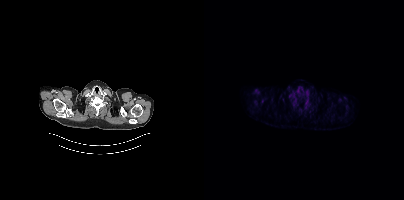
Negative for PSMA-avid disease on this slice. Two-panel axial: CT | PSMA PET, 18F tracer. Acquired on Siemens Biograph mCT Flow 20. PET matrix 200×200, 4.1 mm in-plane voxel size.